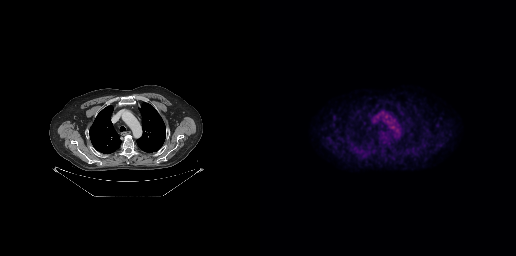
Paired axial CT (left) and PSMA PET (right), 18F-PSMA tracer. Slice 213 of 263. Negative for PSMA-avid disease on this slice.